Left: CT. Right: PSMA PET, same axial level, 68Ga-PSMA tracer. Slice position z = -798 mm.
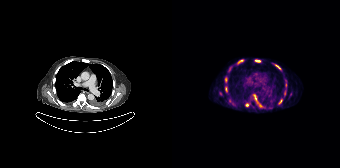
Coordinates are pixels of the whole 340×168 image, on the PET (right) panel. PSMA-avid tumor lesion bounding boxes (partial; 2 more foci not listed):
| # | x0 | y0 | x1 | y1 |
|---|---|---|---|---|
| 1 | 254 | 94 | 261 | 107 |
| 2 | 275 | 64 | 281 | 70 |
| 3 | 255 | 59 | 260 | 62 |
| 4 | 225 | 77 | 227 | 82 |
| 5 | 238 | 60 | 243 | 63 |
| 6 | 225 | 87 | 227 | 91 |
| 7 | 279 | 99 | 282 | 103 |
Small PSMA-avid foci (2 to 4 PET voxels across) near (center x, center y): (246, 104); (284, 93).